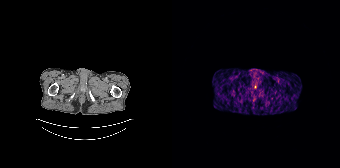
{"image_size":[340,168],"boxes_on":"pet_panel","coord_format":"x0,y0,x1,y1","psma_avid_lesions":false,"modality":"PSMA PET/CT","view":"axial","tracer":"68Ga"}